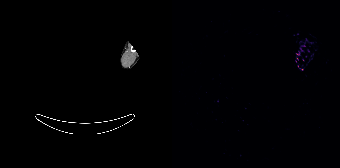
Face de-identified by blanking a block of the head.
This slice has no annotated PSMA-avid lesion.